Two-panel axial: CT | PSMA PET, 18F-PSMA tracer.
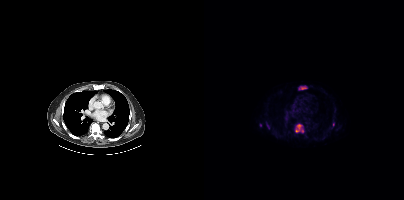
Coordinates are pixels of the whole 404×200 image, on the PET (right) panel. PSMA-avid tumor lesion bounding boxes (partial; 1 more focus not listed):
| # | x0 | y0 | x1 | y1 |
|---|---|---|---|---|
| 1 | 295 | 123 | 304 | 132 |
| 2 | 299 | 86 | 307 | 89 |
Small PSMA-avid foci (2 to 4 PET voxels across) near (center x, center y): (333, 124); (260, 125).